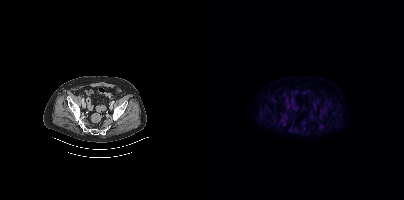
Negative for PSMA-avid disease on this slice.